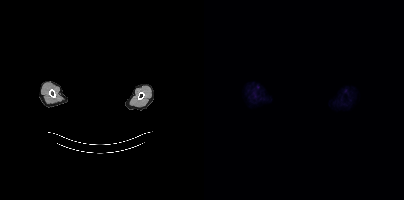
No PSMA-avid tumor lesions on this slice. Two-panel axial: CT | PSMA PET, 18F-PSMA tracer. De-identified by setting a box covering the face to black before release.